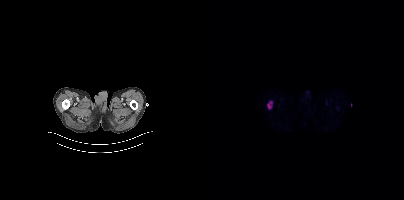
modality: PSMA PET/CT | tracer: 18F | view: axial
Coordinates are pixels of the whole 404×200 image, on the PET (right) panel. PSMA-avid tumor lesion bounding box (x0,y0,x1,y1): [267,101,272,108].